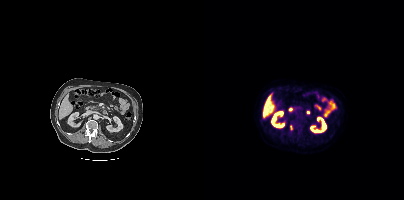
Technique: Paired axial CT (left) and PSMA PET (right), 18F-PSMA tracer. acquired on Siemens Biograph mCT Flow 20. slice 204 of 431.
Findings: Coordinates are pixels of the whole 404×200 image, on the PET (right) panel. PSMA-avid tumor lesion bounding box (x0, y0)-(x1, y1): (290, 125)-(292, 129).